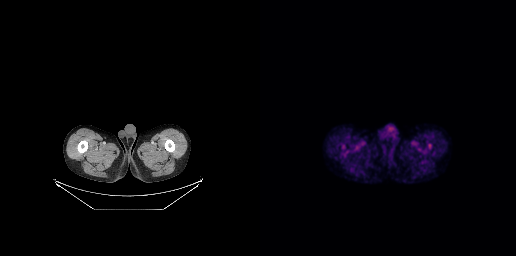
This slice has no annotated PSMA-avid lesion. Two-panel axial: CT | PSMA PET, 18F tracer. Acquired on GE Discovery 690.